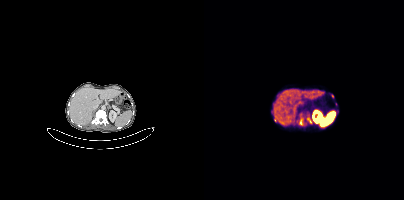
modality: PSMA PET/CT | tracer: [68Ga]Ga-PSMA-11 | view: axial | PET matrix: 200×200
Coordinates are pixels of the whole 404×200 image, on the PET (right) panel. PSMA-avid tumor lesion bounding boxes (x0, y0)-(x1, y1): (299, 118)-(303, 125) / (307, 117)-(311, 123). Small PSMA-avid focus (2 to 4 PET voxels across) near (center x, center y): (332, 96).